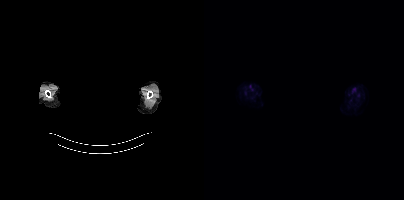
{"modality":"PSMA PET/CT","view":"axial","tracer":"18F","image_size":[404,200],"boxes_on":"pet_panel","coord_format":"x0,y0,x1,y1","redaction":"head region blacked out before release","psma_avid_lesions":false}